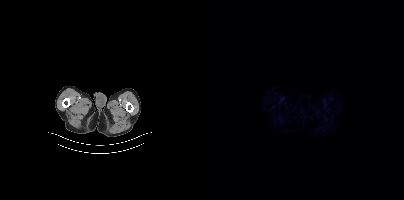
Paired axial CT (left) and PSMA PET (right), [18F]PSMA-1007 tracer. Acquired on Siemens Biograph mCT Flow 20. No tumor lesions annotated on this slice.